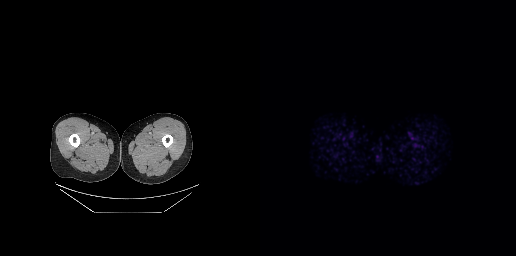
No PSMA-avid tumor lesions on this slice.
modality: PSMA PET/CT | tracer: [18F]PSMA-1007 | view: axial | PET matrix: 256×256